modality: PSMA PET/CT | tracer: 18F | view: axial | de-identification: facial region redacted
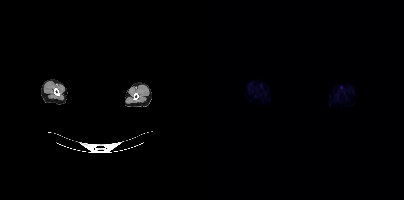
No tumor lesions annotated on this slice.